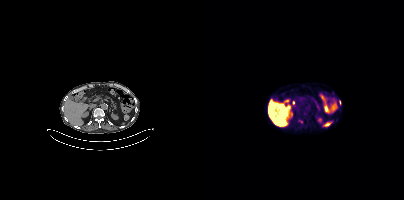
Findings: Coordinates are pixels of the whole 404×200 image, on the PET (right) panel. Small PSMA-avid foci (2 to 4 PET voxels across) near (center x, center y): (300, 121); (339, 102).
Technique: Left: CT. Right: PSMA PET, same axial level, 18F-PSMA tracer. acquired on Siemens Biograph mCT Flow 20. slice 198 of 385. PET matrix 200×200, 4.1 mm in-plane voxel size.